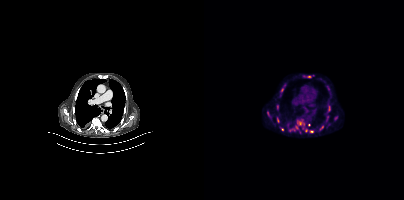
Left: CT. Right: PSMA PET, same axial level, 18F-PSMA tracer. Slice position z = -1057 mm. Coordinates are pixels of the whole 404×200 image, on the PET (right) panel. (showing 12 of 15 foci) PSMA-avid tumor lesion bounding boxes (x0,y0,x1,y1): [289,119,307,132]; [276,104,278,109]; [267,111,271,117]; [309,130,313,132]; [326,116,328,121]; [277,118,278,122]. Small PSMA-avid foci (2 to 4 PET voxels across) near (center x, center y): (309, 125); (321, 127); (335, 118); (308, 76); (282, 89); (299, 132).